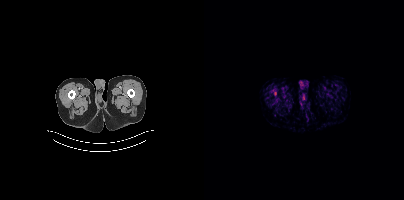
modality: PSMA PET/CT | tracer: [18F]PSMA-1007 | view: axial
Negative for PSMA-avid disease on this slice.